Paired axial CT (left) and PSMA PET (right), 18F-PSMA tracer. Slice position z = -1234 mm. PET matrix 200×200, 4.1 mm in-plane voxel size.
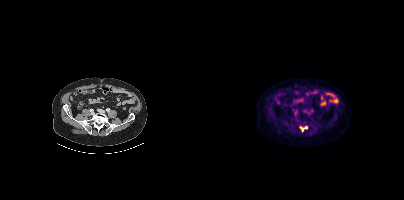
Coordinates are pixels of the whole 404×200 image, on the PET (right) panel. PSMA-avid tumor lesion bounding box (x1, y1, x2, y2): x1=299 y1=126 x2=307 y2=131.